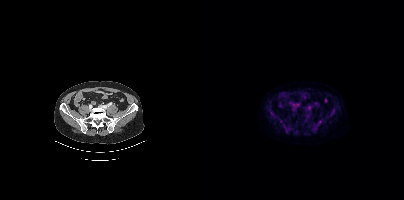
{"modality":"PSMA PET/CT","view":"axial","tracer":"[18F]PSMA-1007","image_size":[404,200],"boxes_on":"pet_panel","coord_format":"x0,y0,x1,y1","psma_avid_lesions":false}